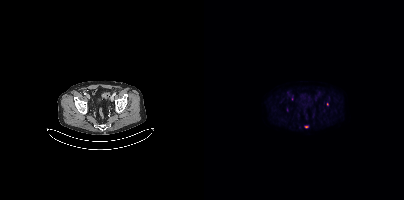
- Two-panel axial: CT | PSMA PET, 18F tracer
- slice position z = -1451 mm
- PET matrix 200×200, 4.1 mm in-plane voxel size
Findings: Coordinates are pixels of the whole 404×200 image, on the PET (right) panel. Small PSMA-avid focus (2 to 4 PET voxels across) near (center x, center y): (327, 104).